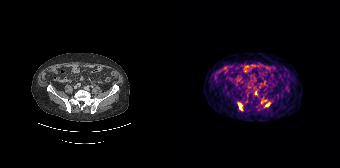
Technique: Left: CT. Right: PSMA PET, same axial level, 68Ga-PSMA tracer. slice 44 of 165. PET matrix 168×168, 4.1 mm in-plane voxel size.
Findings: Coordinates are pixels of the whole 340×168 image, on the PET (right) panel. PSMA-avid tumor lesion bounding box (x1, y1, x2, y2): x1=238 y1=103 x2=242 y2=110. Small PSMA-avid foci (2 to 4 PET voxels across) near (center x, center y): (267, 104) | (255, 92).